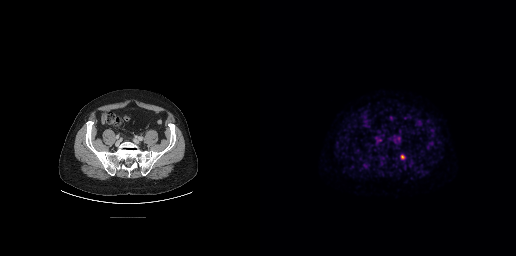
modality: PSMA PET/CT | tracer: 18F-PSMA | view: axial | PET matrix: 256×256
Coordinates are pixels of the whole 516×256 image, on the PET (right) panel. (showing 1 of 2 foci) PSMA-avid tumor lesion bounding box (x1, y1, x2, y2): x1=401 y1=155 x2=404 y2=159.